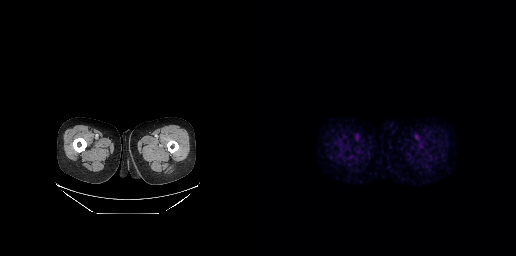
No PSMA-avid tumor lesions on this slice.
modality: PSMA PET/CT | tracer: 18F | view: axial | PET matrix: 256×256